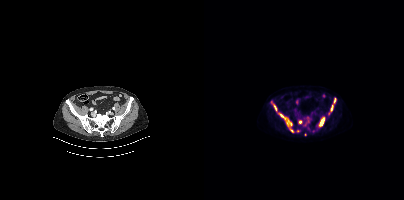
Coordinates are pixels of the whole 404×200 image, on the PET (right) panel. (showing 10 of 12 foci) PSMA-avid tumor lesion bounding boxes (x0, y0)-(x1, y1): (279, 113)-(292, 125) | (319, 117)-(324, 126) | (271, 101)-(276, 110) | (328, 105)-(333, 114) | (298, 120)-(302, 123) | (312, 130)-(316, 132). Small PSMA-avid foci (2 to 4 PET voxels across) near (center x, center y): (297, 131) | (334, 101) | (292, 130) | (305, 134).
modality: PSMA PET/CT | tracer: 18F-PSMA | view: axial | PET matrix: 200×200